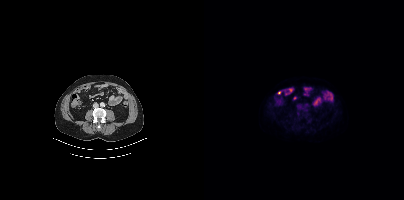
Negative for PSMA-avid disease on this slice.